Paired axial CT (left) and PSMA PET (right), [18F]PSMA-1007 tracer. Acquired on Siemens Biograph mCT Flow 20. Slice position z = -944 mm. PET matrix 200×200, 4.1 mm in-plane voxel size.
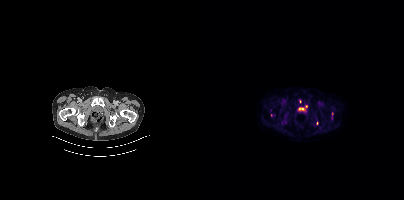
Coordinates are pixels of the whole 404×200 image, on the PET (right) panel. (showing 2 of 4 foci) Small PSMA-avid foci (2 to 4 PET voxels across) near (center x, center y): (317, 122) / (306, 106).